Two-panel axial: CT | PSMA PET, [18F]PSMA-1007 tracer. Slice position z = -402 mm. PET matrix 200×200, 4.1 mm in-plane voxel size.
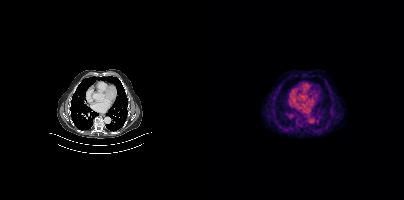
Negative for PSMA-avid disease on this slice.